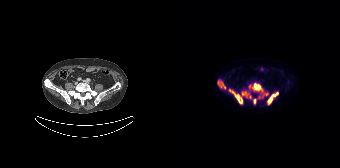
modality: PSMA PET/CT | tracer: [18F]PSMA-1007 | view: axial | PET matrix: 168×168
Coordinates are pixels of the whole 340×168 image, on the PET (right) panel. (showing 9 of 10 foci) PSMA-avid tumor lesion bounding boxes (x0,y0,x1,y1): [229,89,242,104], [252,83,263,92], [267,92,278,104], [217,80,225,89], [242,92,248,97], [253,99,256,103]. Small PSMA-avid foci (2 to 4 PET voxels across) near (center x, center y): (266, 94), (250, 97), (249, 86).